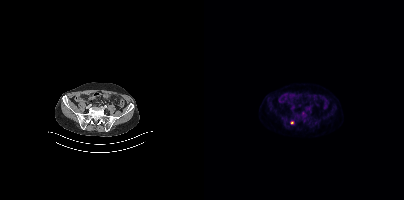
Coordinates are pixels of the whole 404×200 image, on the PET (right) panel. Small PSMA-avid focus (2 to 4 PET voxels across) near (center x, center y): (292, 122). Paired axial CT (left) and PSMA PET (right), 18F tracer. Acquired on Siemens Biograph mCT Flow 20. Slice 124 of 415.